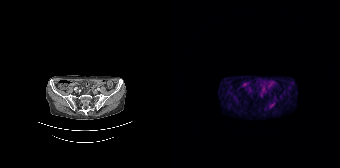
Coordinates are pixels of the whole 340×168 image, on the PET (right) panel. Small PSMA-avid focus (2 to 4 PET voxels across) near (center x, center y): (271, 105). Paired axial CT (left) and PSMA PET (right), 68Ga tracer. PET matrix 168×168, 4.1 mm in-plane voxel size.